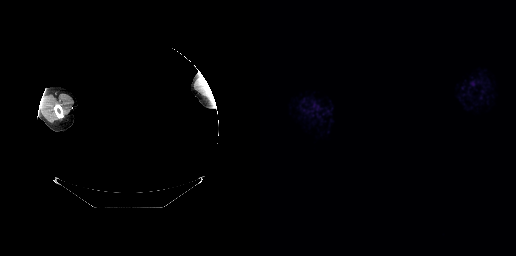
redaction: head region blacked out before release | modality: PSMA PET/CT | tracer: [68Ga]Ga-PSMA-11 | view: axial | PET matrix: 256×256
No tumor lesions annotated on this slice.